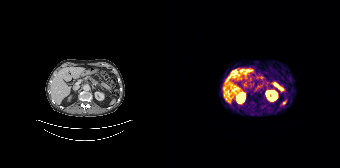
{"modality":"PSMA PET/CT","view":"axial","tracer":"68Ga-PSMA","image_size":[340,168],"boxes_on":"pet_panel","coord_format":"x0,y0,x1,y1","psma_avid_lesions":false}